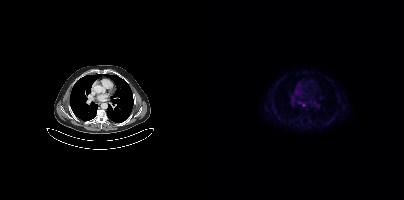
Coordinates are pixels of the whole 404×200 image, on the PET (right) panel. PSMA-avid tumor lesion bounding box (x0,y0,x1,y1): [299,102,305,106].
modality: PSMA PET/CT | tracer: 18F | view: axial